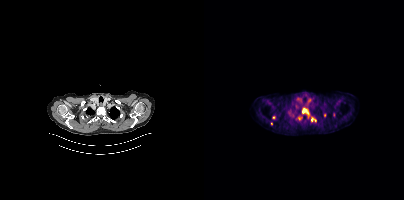
Coordinates are pixels of the whole 404×200 image, on the PET (right) panel. (showing 5 of 7 foci) PSMA-avid tumor lesion bounding boxes (x1, y1, x2, y2): x1=302 y1=108 x2=309 y2=115; x1=311 y1=117 x2=316 y2=121. Small PSMA-avid foci (2 to 4 PET voxels across) near (center x, center y): (324, 115); (299, 118); (271, 123).